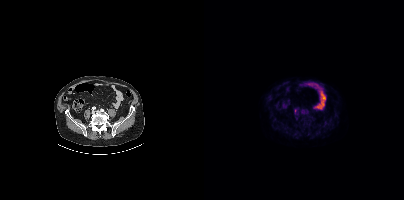
{"image_size":[404,200],"boxes_on":"pet_panel","coord_format":"x0,y0,x1,y1","partial":true,"lesion_bboxes":[],"modality":"PSMA PET/CT","view":"axial","tracer":"[18F]PSMA-1007"}